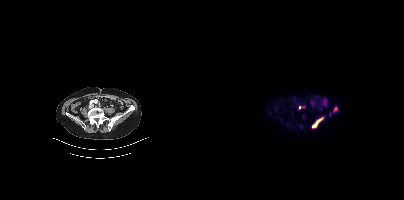
modality: PSMA PET/CT | tracer: 68Ga | view: axial | PET matrix: 200×200
Coordinates are pixels of the whole 404×200 image, on the PET (right) panel. (showing 5 of 6 foci) PSMA-avid tumor lesion bounding boxes (x0,y0,x1,y1): [312,120,319,127]; [333,107,337,111]; [299,106,305,108]. Small PSMA-avid foci (2 to 4 PET voxels across) near (center x, center y): (322, 118); (301, 127).